Paired axial CT (left) and PSMA PET (right), [18F]PSMA-1007 tracer. Acquired on Siemens Biograph mCT Flow 20. Slice position z = -1343 mm.
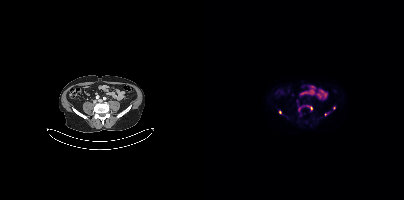
Coordinates are pixels of the whole 404×200 image, on the PET (right) panel. (showing 3 of 7 foci) Small PSMA-avid foci (2 to 4 PET voxels across) near (center x, center y): (311, 107); (280, 112); (325, 114).